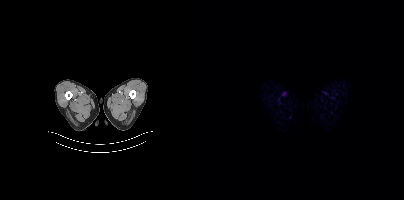
Technique: Left: CT. Right: PSMA PET, same axial level, 18F-PSMA tracer. acquired on Siemens Biograph mCT Flow 20. slice position z = -1542 mm.
Findings: Negative for PSMA-avid disease on this slice.